Two-panel axial: CT | PSMA PET, 18F-PSMA tracer. Acquired on Siemens Biograph mCT Flow 20. PET matrix 200×200, 4.1 mm in-plane voxel size.
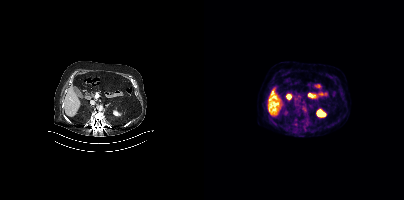
Only PSMA-avid lesion pieces thinner than 2 PET voxels on this slice (not listed).